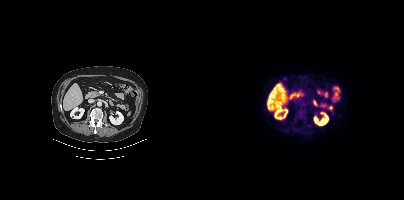
Two-panel axial: CT | PSMA PET, 18F-PSMA tracer. Acquired on Siemens Biograph mCT Flow 20. Slice position z = -592 mm. This slice has no annotated PSMA-avid lesion.